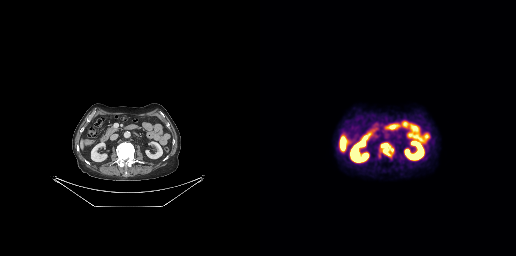
modality: PSMA PET/CT | tracer: 18F-PSMA | view: axial | PET matrix: 256×256
Coordinates are pixels of the whole 516×256 image, on the PET (right) panel. PSMA-avid tumor lesion bounding box (x1, y1, x2, y2): x1=379 y1=142 x2=394 y2=157.